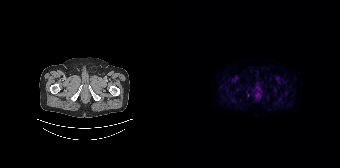
Left: CT. Right: PSMA PET, same axial level, [18F]PSMA-1007 tracer. Acquired on Siemens Biograph 64-4R TruePoint. Only PSMA-avid lesion pieces thinner than 2 PET voxels on this slice (not listed).